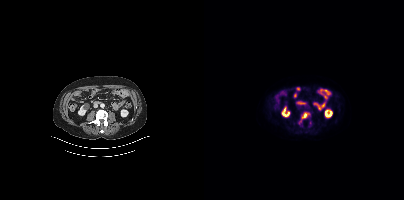
Coordinates are pixels of the whole 404×200 image, on the PET (right) panel. PSMA-avid tumor lesion bounding boxes (x0,y0,x1,y1): [301,112,309,118]; [308,123,311,127]. Small PSMA-avid focus (2 to 4 PET voxels across) near (center x, center y): (300, 120).